modality: PSMA PET/CT | tracer: [18F]PSMA-1007 | view: axial | PET matrix: 200×200
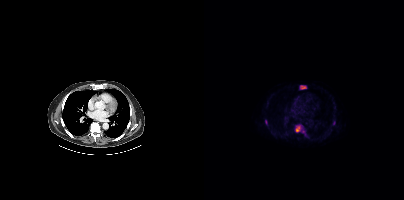
Coordinates are pixels of the whole 404×200 image, on the PET (right) panel. PSMA-avid tumor lesion bounding boxes (x0, y0)-(x1, y1): (295, 124)-(304, 132); (300, 85)-(306, 89); (265, 120)-(267, 124). Small PSMA-avid focus (2 to 4 PET voxels across) near (center x, center y): (333, 123).